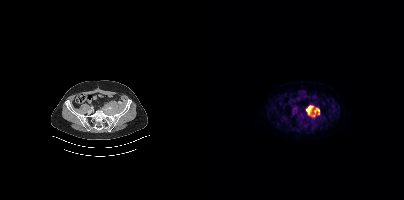
- Left: CT. Right: PSMA PET, same axial level, 18F tracer
- acquired on Siemens Biograph mCT Flow 20
- slice position z = -808 mm
- PET matrix 200×200, 4.1 mm in-plane voxel size
Findings: Coordinates are pixels of the whole 404×200 image, on the PET (right) panel. PSMA-avid tumor lesion bounding box (x1, y1, x2, y2): x1=306 y1=105 x2=319 y2=117.